Paired axial CT (left) and PSMA PET (right), [68Ga]Ga-PSMA-11 tracer. Slice position z = -1710 mm.
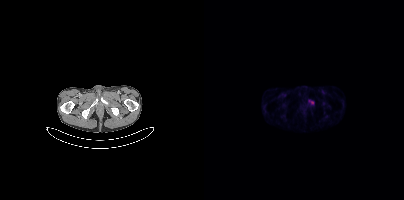
Coordinates are pixels of the whole 404×200 image, on the PET (right) panel. PSMA-avid tumor lesion bounding box (x0, y0)-(x1, y1): (308, 100)-(314, 104).